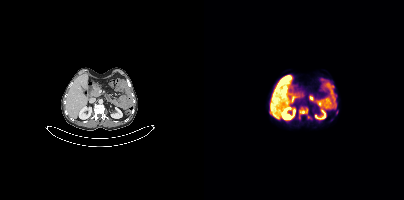
Findings: Coordinates are pixels of the whole 404×200 image, on the PET (right) panel. (showing 1 of 2 foci) PSMA-avid tumor lesion bounding box (x0, y0)-(x1, y1): (299, 108)-(307, 113).
- Paired axial CT (left) and PSMA PET (right), [18F]PSMA-1007 tracer
- slice position z = -1238 mm
- PET matrix 200×200, 4.1 mm in-plane voxel size